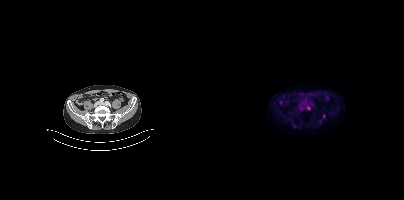
Coordinates are pixels of the whole 404×200 image, on the PET (right) panel. (showing 3 of 4 foci) PSMA-avid tumor lesion bounding box (x1, y1, x2, y2): x1=292 y1=123 x2=297 y2=127. Small PSMA-avid foci (2 to 4 PET voxels across) near (center x, center y): (308, 107); (324, 115).